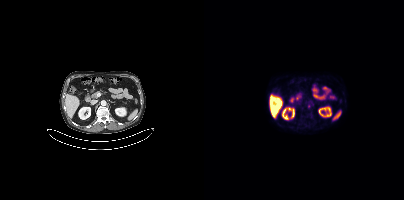
Findings: Coordinates are pixels of the whole 404×200 image, on the PET (right) panel. Small PSMA-avid focus (2 to 4 PET voxels across) near (center x, center y): (309, 105).
- Two-panel axial: CT | PSMA PET, 18F tracer
- acquired on Siemens Biograph mCT Flow 20
- slice position z = -1207 mm
- PET matrix 200×200, 4.1 mm in-plane voxel size